modality: PSMA PET/CT | tracer: [18F]PSMA-1007 | view: axial
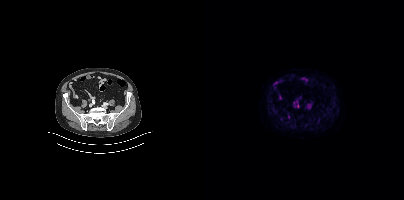
Coordinates are pixels of the whole 404×200 image, on the PET (right) panel. (showing 1 of 2 foci) PSMA-avid tumor lesion bounding box (x0, y0)-(x1, y1): (288, 114)-(290, 118).